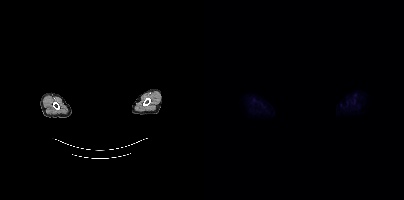
modality: PSMA PET/CT | tracer: [18F]PSMA-1007 | view: axial | PET matrix: 200×200 | de-identification: facial region redacted
This slice has no annotated PSMA-avid lesion.